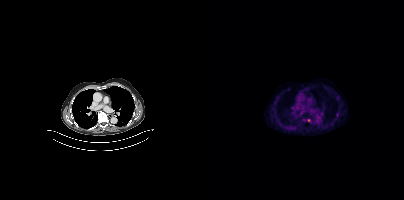
{"modality":"PSMA PET/CT","view":"axial","tracer":"[18F]PSMA-1007","image_size":[404,200],"boxes_on":"pet_panel","coord_format":"x0,y0,x1,y1","lesion_bboxes":[],"small_foci_centers":[[308,120]]}